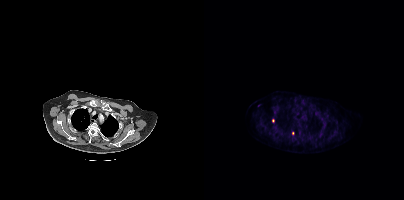
- Two-panel axial: CT | PSMA PET, [18F]PSMA-1007 tracer
- PET matrix 200×200, 4.1 mm in-plane voxel size
Findings: Coordinates are pixels of the whole 404×200 image, on the PET (right) panel. (showing 1 of 2 foci) Small PSMA-avid focus (2 to 4 PET voxels across) near (center x, center y): (292, 133).